Technique: Paired axial CT (left) and PSMA PET (right), [18F]PSMA-1007 tracer. slice 45 of 407.
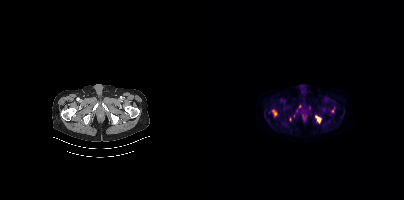
Findings: Coordinates are pixels of the whole 404×200 image, on the PET (right) panel. (showing 5 of 7 foci) PSMA-avid tumor lesion bounding boxes (x1, y1, x2, y2): x1=315 y1=115 x2=320 y2=122 / x1=272 y1=110 x2=276 y2=115. Small PSMA-avid foci (2 to 4 PET voxels across) near (center x, center y): (332, 111) / (299, 106) / (309, 107).